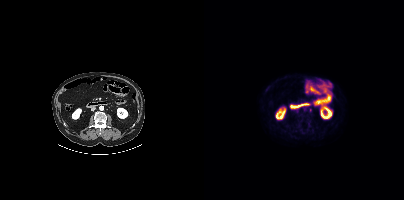
Technique: Two-panel axial: CT | PSMA PET, 18F-PSMA tracer. slice position z = -758 mm. PET matrix 200×200, 4.1 mm in-plane voxel size.
Findings: This slice has no annotated PSMA-avid lesion.